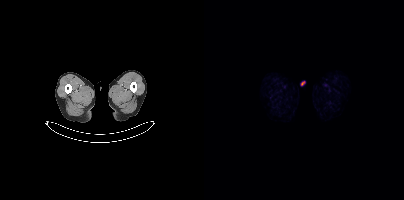
Findings: No PSMA-avid tumor lesions on this slice.
- Two-panel axial: CT | PSMA PET, 18F-PSMA tracer